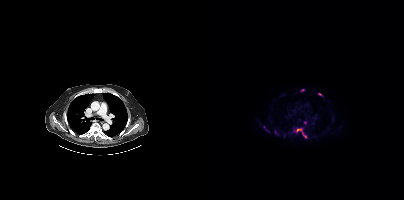
Coordinates are pixels of the whole 404×200 image, on the PET (right) panel. PSMA-avid tumor lesion bounding boxes (x0,y0,x1,y1): [296,128,306,138], [274,131,278,135], [263,127,268,131]. Small PSMA-avid foci (2 to 4 PET voxels across) near (center x, center y): (305, 122), (320, 94), (302, 89).